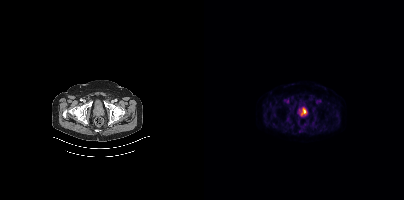
This slice has no annotated PSMA-avid lesion.
modality: PSMA PET/CT | tracer: 18F | view: axial | PET matrix: 200×200